modality: PSMA PET/CT | tracer: [18F]PSMA-1007 | view: axial | PET matrix: 200×200 | redaction: facial region redacted
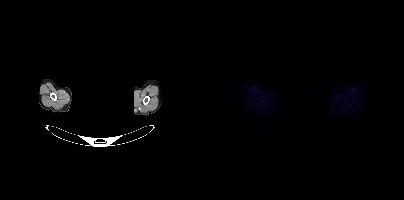
This slice has no annotated PSMA-avid lesion.